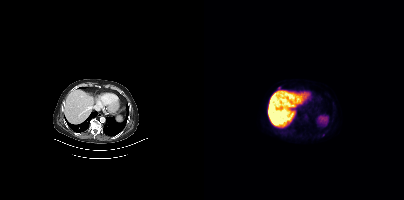
{"modality":"PSMA PET/CT","view":"axial","tracer":"18F-PSMA","image_size":[404,200],"boxes_on":"pet_panel","coord_format":"x0,y0,x1,y1","lesion_bboxes":[],"small_foci_centers":[[279,88],[323,134]]}